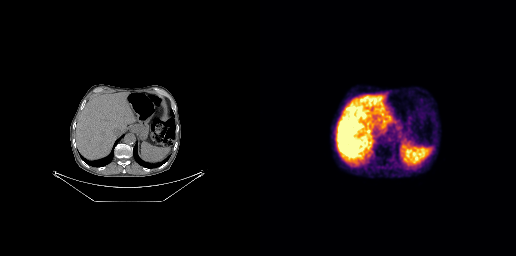
Left: CT. Right: PSMA PET, same axial level, 68Ga-PSMA tracer. PET matrix 256×256, 2.7 mm in-plane voxel size. This slice has no annotated PSMA-avid lesion.